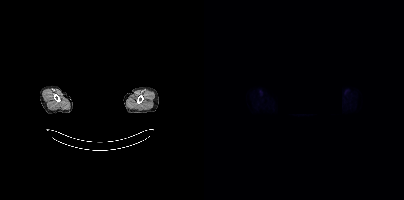
No PSMA-avid tumor lesions on this slice.
Privacy masking over the head, with the pixels inside a rectangle set to black.